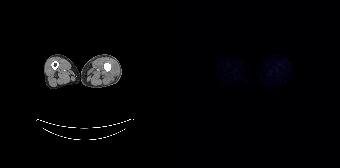
Two-panel axial: CT | PSMA PET, [18F]PSMA-1007 tracer. Acquired on Siemens Biograph 64-4R TruePoint. Slice position z = -1404 mm. PET matrix 168×168, 4.1 mm in-plane voxel size. This slice has no annotated PSMA-avid lesion.